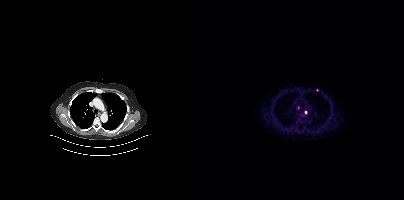
Coordinates are pixels of the whole 404×200 image, on the PET (right) panel. (showing 1 of 3 foci) Small PSMA-avid focus (2 to 4 PET voxels across) near (center x, center y): (306, 112).